Technique: Left: CT. Right: PSMA PET, same axial level, 18F tracer. acquired on Siemens Biograph mCT Flow 20.
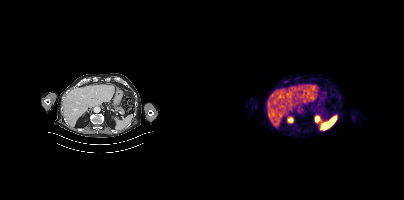
Findings: Coordinates are pixels of the whole 404×200 image, on the PET (right) panel. Small PSMA-avid focus (2 to 4 PET voxels across) near (center x, center y): (286, 81).